Paired axial CT (left) and PSMA PET (right), 18F tracer. Acquired on Siemens Biograph mCT Flow 20. Slice position z = -584 mm.
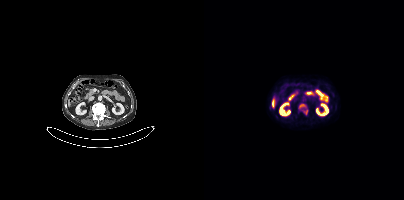
Coordinates are pixels of the whole 404×200 image, on the PET (right) panel. PSMA-avid tumor lesion bounding boxes:
| # | x0 | y0 | x1 | y1 |
|---|---|---|---|---|
| 1 | 298 | 103 | 307 | 114 |